Two-panel axial: CT | PSMA PET, [68Ga]Ga-PSMA-11 tracer. Facial anatomy redacted by setting a rectangular region of the head to black.
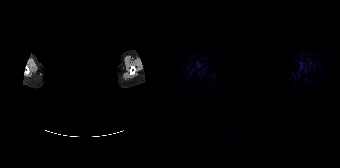
No PSMA-avid tumor lesions on this slice.